Two-panel axial: CT | PSMA PET, [68Ga]Ga-PSMA-11 tracer. Slice position z = -1248 mm.
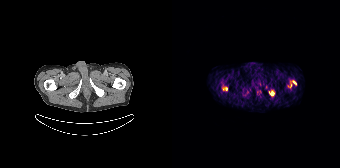
Coordinates are pixels of the whole 340×168 image, on the PET (right) panel. PSMA-avid tumor lesion bounding boxes (x1, y1, x2, y2): x1=222 y1=85 x2=227 y2=90 / x1=269 y1=91 x2=274 y2=95. Small PSMA-avid foci (2 to 4 PET voxels across) near (center x, center y): (294, 82) / (290, 85).